- Paired axial CT (left) and PSMA PET (right), [18F]PSMA-1007 tracer
- PET matrix 200×200, 4.1 mm in-plane voxel size
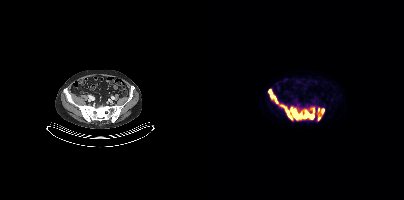
Findings: Coordinates are pixels of the whole 404×200 image, on the PET (right) panel. PSMA-avid tumor lesion bounding boxes (x1, y1, x2, y2): x1=280 y1=105 x2=314 y2=119 | x1=268 y1=89 x2=278 y2=103. Small PSMA-avid foci (2 to 4 PET voxels across) near (center x, center y): (323, 110) | (319, 117) | (313, 109) | (318, 109).